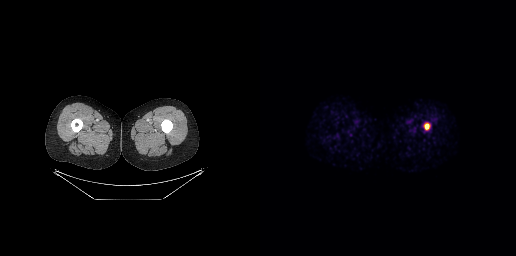
Findings: Coordinates are pixels of the whole 516×256 image, on the PET (right) panel. PSMA-avid tumor lesion bounding box (x1, y1, x2, y2): x1=424 y1=123 x2=429 y2=129.
- Paired axial CT (left) and PSMA PET (right), [68Ga]Ga-PSMA-11 tracer
- slice 19 of 299
- PET matrix 256×256, 2.7 mm in-plane voxel size